Technique: Two-panel axial: CT | PSMA PET, 18F tracer. slice 270 of 403.
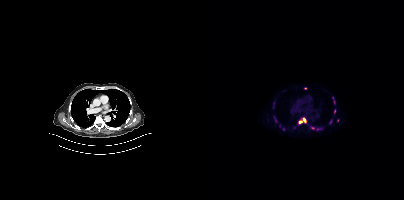
Findings: Coordinates are pixels of the whole 404×200 image, on the PET (right) panel. (showing 3 of 4 foci) PSMA-avid tumor lesion bounding box (x0,y0,x1,y1): [299,118,305,123]. Small PSMA-avid foci (2 to 4 PET voxels across) near (center x, center y): (305, 88), (283, 128).